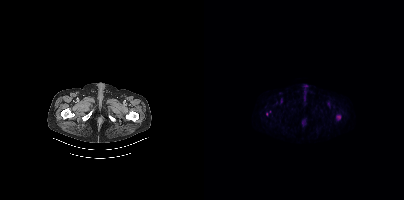
{"modality":"PSMA PET/CT","view":"axial","tracer":"18F","image_size":[404,200],"boxes_on":"pet_panel","coord_format":"x0,y0,x1,y1","partial":true,"lesion_bboxes":[]}